Technique: Two-panel axial: CT | PSMA PET, [18F]PSMA-1007 tracer. slice 151 of 354.
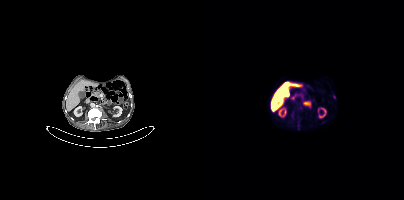
Findings: Coordinates are pixels of the whole 404×200 image, on the PET (right) panel. Small PSMA-avid focus (2 to 4 PET voxels across) near (center x, center y): (334, 97).